Left: CT. Right: PSMA PET, same axial level, [18F]PSMA-1007 tracer. Acquired on Siemens Biograph mCT Flow 20.
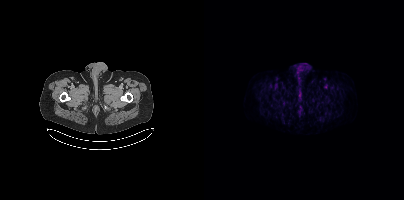
No tumor lesions annotated on this slice.